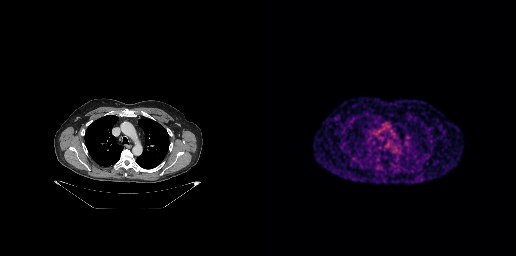
No PSMA-avid tumor lesions on this slice.